Paired axial CT (left) and PSMA PET (right), 18F-PSMA tracer.
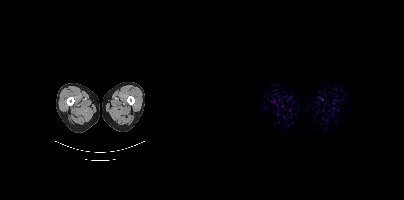
Negative for PSMA-avid disease on this slice.